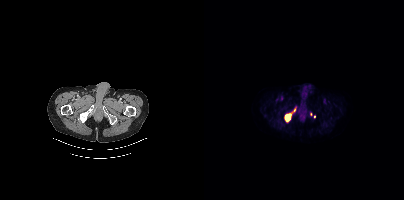
Technique: Left: CT. Right: PSMA PET, same axial level, 18F tracer. acquired on Siemens Biograph mCT Flow 20. slice 50 of 401.
Findings: Coordinates are pixels of the whole 404×200 image, on the PET (right) panel. PSMA-avid tumor lesion bounding boxes (x0, y0)-(x1, y1): (285, 114)-(290, 121) | (292, 108)-(295, 112). Small PSMA-avid foci (2 to 4 PET voxels across) near (center x, center y): (310, 114) | (314, 116).